Two-panel axial: CT | PSMA PET, 18F-PSMA tracer. PET matrix 200×200, 4.1 mm in-plane voxel size.
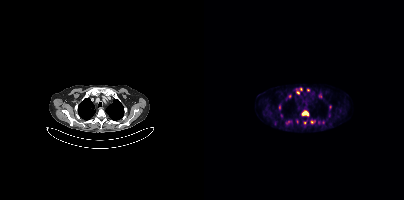
Coordinates are pixels of the whole 404×200 image, on the PET (right) panel. (showing 9 of 13 foci) PSMA-avid tumor lesion bounding box (x0,y0,x1,y1): [302,110,308,115]. Small PSMA-avid foci (2 to 4 PET voxels across) near (center x, center y): (287, 122) (298, 92) (279, 107) (312, 122) (300, 89) (308, 89) (320, 95) (304, 122).